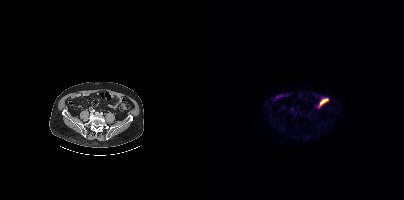
Findings: This slice has no annotated PSMA-avid lesion.
- Two-panel axial: CT | PSMA PET, [18F]PSMA-1007 tracer
- PET matrix 200×200, 4.1 mm in-plane voxel size